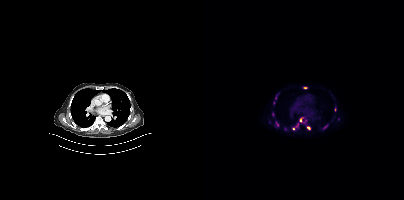
Coordinates are pixels of the whole 404×200 image, on the PET (right) panel. (showing 4 of 5 foci) Small PSMA-avid foci (2 to 4 PET voxels across) near (center x, center y): (305, 87) / (300, 120) / (308, 128) / (293, 128).
modality: PSMA PET/CT | tracer: [18F]PSMA-1007 | view: axial | PET matrix: 200×200